Paired axial CT (left) and PSMA PET (right), 18F-PSMA tracer.
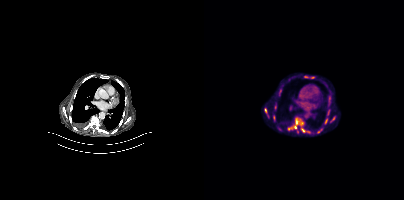
Coordinates are pixels of the whole 404×200 image, on the PET (right) panel. PSMA-avid tumor lesion bounding boxes (partial; 1 more focus not listed):
| # | x0 | y0 | x1 | y1 |
|---|---|---|---|---|
| 1 | 287 | 118 | 304 | 131 |
| 2 | 264 | 108 | 269 | 117 |
| 3 | 328 | 95 | 331 | 100 |
| 4 | 273 | 115 | 275 | 119 |
| 5 | 279 | 89 | 281 | 93 |
| 6 | 274 | 105 | 276 | 109 |
| 7 | 325 | 119 | 327 | 123 |
| 8 | 331 | 117 | 334 | 121 |